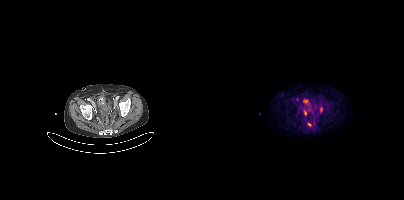
modality: PSMA PET/CT | tracer: 18F-PSMA | view: axial | PET matrix: 200×200
Coordinates are pixels of the whole 404×200 image, on the PET (right) panel. PSMA-avid tumor lesion bounding boxes (x0, y0)-(x1, y1): (320, 107)-(322, 112) / (307, 122)-(311, 126) / (304, 110)-(306, 115). Small PSMA-avid focus (2 to 4 PET voxels across) near (center x, center y): (297, 99).